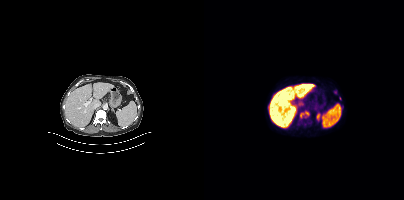
Coordinates are pixels of the whole 404×200 image, on the PET (right) panel. (showing 1 of 2 foci) PSMA-avid tumor lesion bounding box (x1, y1, x2, y2): x1=300 y1=112 x2=309 y2=117.